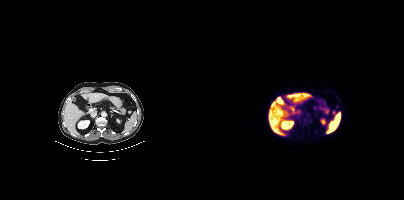
Coordinates are pixels of the whole 404×200 image, on the PET (right) panel. Small PSMA-avid focus (2 to 4 PET voxels across) near (center x, center y): (333, 112).